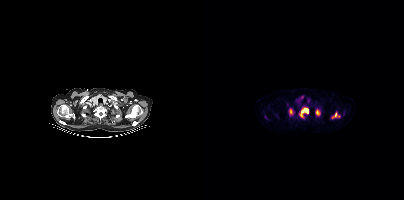
{"image_size":[404,200],"boxes_on":"pet_panel","coord_format":"x0,y0,x1,y1","partial":true,"lesion_bboxes":[[300,108,308,116],[316,110,320,115],[332,113,336,117]],"small_foci_centers":[[290,111]],"modality":"PSMA PET/CT","view":"axial","tracer":"18F"}